Two-panel axial: CT | PSMA PET, [18F]PSMA-1007 tracer. Slice 195 of 429. PET matrix 200×200, 4.1 mm in-plane voxel size.
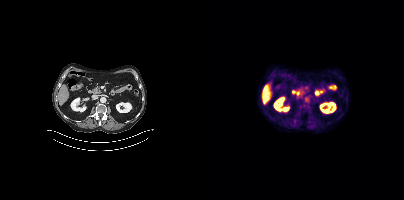
No tumor lesions annotated on this slice.